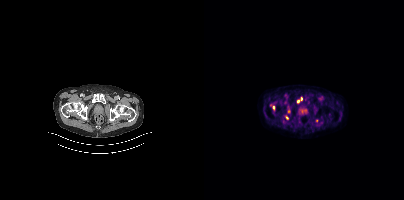
Coordinates are pixels of the whole 404×200 image, on the PET (right) panel. Small PSMA-avid foci (2 to 4 PET voxels across) near (center x, center y): (298, 101), (273, 107), (301, 98), (287, 117).
modality: PSMA PET/CT | tracer: 18F | view: axial